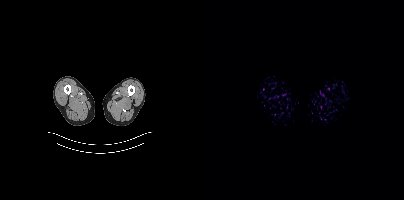
Technique: Left: CT. Right: PSMA PET, same axial level, [18F]PSMA-1007 tracer.
Findings: No PSMA-avid tumor lesions on this slice.